Two-panel axial: CT | PSMA PET, [18F]PSMA-1007 tracer. PET matrix 200×200, 4.1 mm in-plane voxel size.
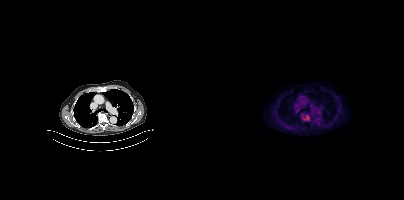
Coordinates are pixels of the whole 404×200 image, on the PET (right) panel. PSMA-avid tumor lesion bounding box (x0, y0)-(x1, y1): (304, 115)-(309, 119).